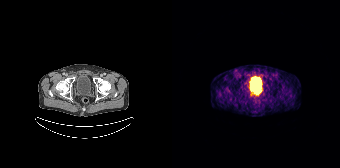
Coordinates are pixels of the whole 340×168 image, on the PET (right) panel. PSMA-avid tumor lesion bounding box (x1, y1, x2, y2): x1=250 y1=92 x2=253 y2=96.